Left: CT. Right: PSMA PET, same axial level, 18F-PSMA tracer.
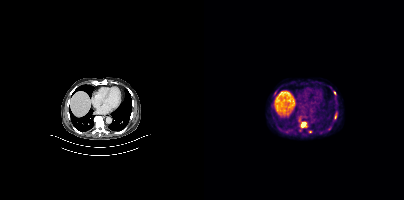
Coordinates are pixels of the whole 404×200 image, on the PET (right) panel. PSMA-avid tumor lesion bounding boxes (partial; 2 more foci not listed):
| # | x0 | y0 | x1 | y1 |
|---|---|---|---|---|
| 1 | 300 | 121 | 307 | 127 |
Small PSMA-avid foci (2 to 4 PET voxels across) near (center x, center y): (334, 92); (335, 116); (310, 131).